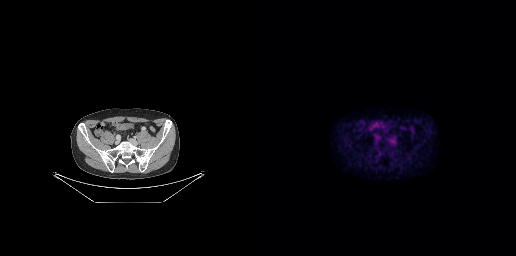
modality: PSMA PET/CT | tracer: 18F | view: axial
Negative for PSMA-avid disease on this slice.